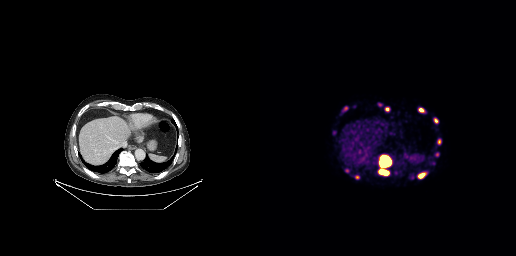
Findings: Coordinates are pixels of the whole 516×256 image, on the PET (right) panel. (showing 9 of 10 foci) PSMA-avid tumor lesion bounding boxes (x1, y1, x2, y2): x1=380 y1=155 x2=390 y2=174; x1=418 y1=173 x2=425 y2=178; x1=355 y1=175 x2=359 y2=179; x1=437 y1=139 x2=441 y2=144; x1=419 y1=108 x2=423 y2=111; x1=434 y1=118 x2=437 y2=122. Small PSMA-avid foci (2 to 4 PET voxels across) near (center x, center y): (346, 170); (437, 154); (387, 109).
- Two-panel axial: CT | PSMA PET, 68Ga tracer
- acquired on GE Discovery 690